Technique: Two-panel axial: CT | PSMA PET, [68Ga]Ga-PSMA-11 tracer. PET matrix 200×200, 4.1 mm in-plane voxel size.
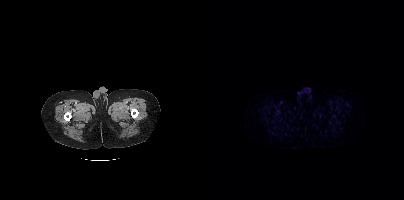
Findings: No tumor lesions annotated on this slice.